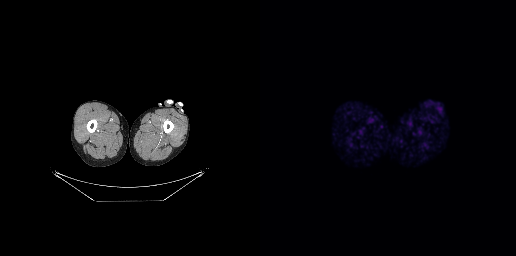
No PSMA-avid tumor lesions on this slice.